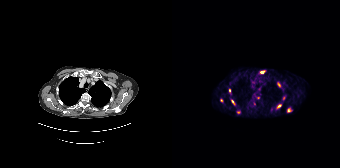
{"modality":"PSMA PET/CT","view":"axial","tracer":"[68Ga]Ga-PSMA-11","image_size":[340,168],"boxes_on":"pet_panel","coord_format":"x0,y0,x1,y1","partial":true,"lesion_bboxes":[[277,104,281,108],[231,100,235,104],[287,108,290,112]],"small_foci_centers":[[261,72],[229,90],[283,98],[221,100],[258,97],[254,103]]}